Technique: Two-panel axial: CT | PSMA PET, 18F-PSMA tracer. acquired on Siemens Biograph mCT Flow 20. slice 157 of 375. PET matrix 200×200, 4.1 mm in-plane voxel size.
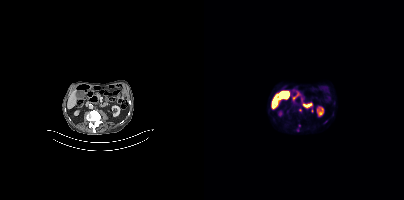
Findings: Coordinates are pixels of the whole 404×200 image, on the PET (right) panel. (showing 1 of 3 foci) PSMA-avid tumor lesion bounding box (x0, y0)-(x1, y1): (297, 124)-(300, 131).